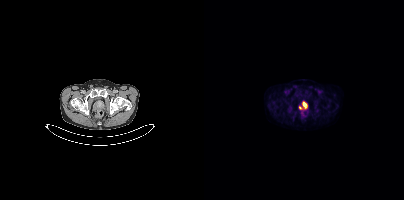
Coordinates are pixels of the whole 404×200 image, on the PET (right) panel. PSMA-avid tumor lesion bounding boxes:
| # | x0 | y0 | x1 | y1 |
|---|---|---|---|---|
| 1 | 299 | 101 | 307 | 109 |
Left: CT. Right: PSMA PET, same axial level, 18F tracer. PET matrix 200×200, 4.1 mm in-plane voxel size.